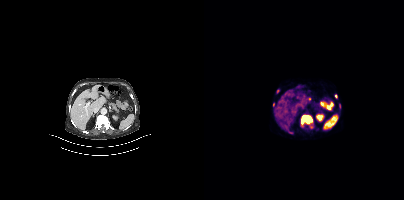
Technique: Paired axial CT (left) and PSMA PET (right), 68Ga-PSMA tracer. slice position z = 688 mm.
Findings: Coordinates are pixels of the whole 404×200 image, on the PET (right) panel. PSMA-avid tumor lesion bounding boxes (x1, y1, x2, y2): x1=301 y1=115 x2=313 y2=127 / x1=288 y1=131 x2=292 y2=133. Small PSMA-avid foci (2 to 4 PET voxels across) near (center x, center y): (277, 90) / (273, 104) / (339, 105) / (335, 96) / (305, 128).